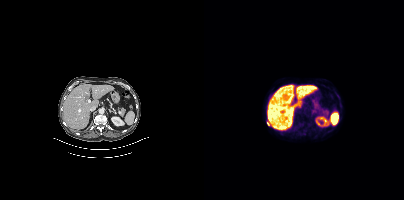
modality: PSMA PET/CT | tracer: 18F-PSMA | view: axial
Coordinates are pixels of the whole 404×200 image, on the PET (right) panel. Small PSMA-avid focus (2 to 4 PET voxels across) near (center x, center y): (268, 123).